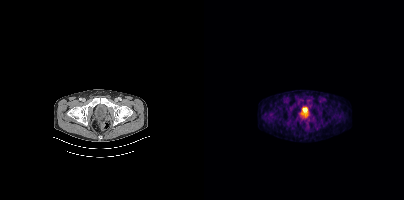
{"modality":"PSMA PET/CT","view":"axial","tracer":"[18F]PSMA-1007","image_size":[404,200],"boxes_on":"pet_panel","coord_format":"x0,y0,x1,y1","psma_avid_lesions":false}